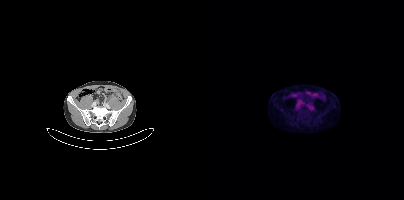
{"modality":"PSMA PET/CT","view":"axial","tracer":"18F","image_size":[404,200],"boxes_on":"pet_panel","coord_format":"x0,y0,x1,y1","lesion_bboxes":[],"small_foci_centers":[[311,108]]}